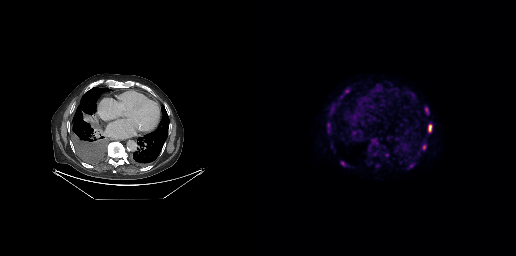
Coordinates are pixels of the whole 516×256 image, on the PET (right) panel. (showing 7 of 8 foci) PSMA-avid tumor lesion bounding boxes (x1, y1, x2, y2): x1=428 y1=124 x2=432 y2=132; x1=422 y1=145 x2=426 y2=149; x1=329 y1=111 x2=333 y2=115. Small PSMA-avid foci (2 to 4 PET voxels across) near (center x, center y): (426, 109); (377, 85); (411, 165); (346, 90).
modality: PSMA PET/CT | tracer: 18F-PSMA | view: axial